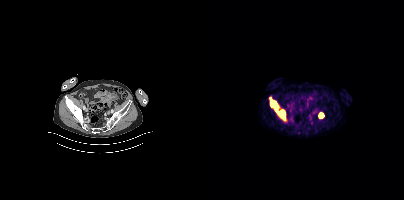
Findings: Coordinates are pixels of the whole 404×200 image, on the PET (right) panel. PSMA-avid tumor lesion bounding boxes (x1, y1, x2, y2): x1=269 y1=97 x2=286 y2=121; x1=318 y1=112 x2=324 y2=118.
- Two-panel axial: CT | PSMA PET, 18F tracer
- slice 116 of 427
- PET matrix 200×200, 4.1 mm in-plane voxel size